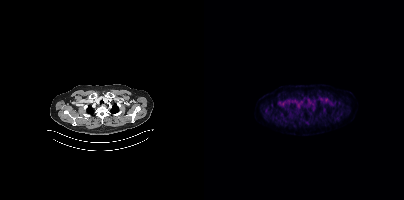
Coordinates are pixels of the whole 404×200 image, on the PET (right) panel. Small PSMA-avid focus (2 to 4 PET voxels across) near (center x, center y): (310, 113).